Two-panel axial: CT | PSMA PET, 18F-PSMA tracer. PET matrix 200×200, 4.1 mm in-plane voxel size.
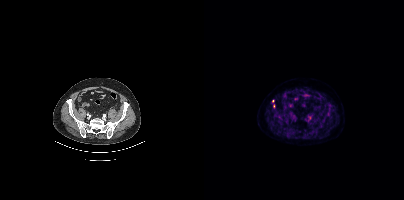
Coordinates are pixels of the whole 404×200 image, on the PET (right) panel. (showing 1 of 2 foci) Small PSMA-avid focus (2 to 4 PET voxels across) near (center x, center y): (310, 117).